Paired axial CT (left) and PSMA PET (right), 68Ga tracer.
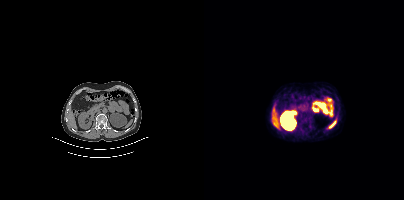
No PSMA-avid tumor lesions on this slice.